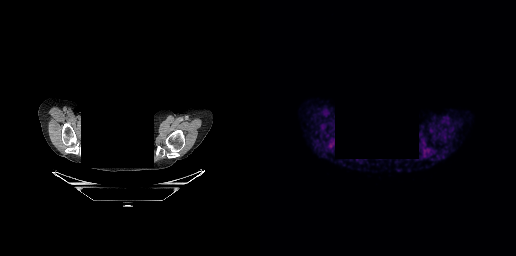
- an anonymization step blacked out a rectangle over the head in this scan
- Left: CT. Right: PSMA PET, same axial level, [68Ga]Ga-PSMA-11 tracer
- acquired on GE Discovery 690
- slice position z = -274 mm
Findings: Negative for PSMA-avid disease on this slice.